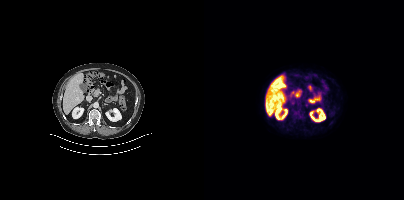
{"modality":"PSMA PET/CT","view":"axial","tracer":"18F","image_size":[404,200],"boxes_on":"pet_panel","coord_format":"x0,y0,x1,y1","lesion_bboxes":[],"small_foci_centers":[[306,104]]}